Technique: Two-panel axial: CT | PSMA PET, 18F-PSMA tracer.
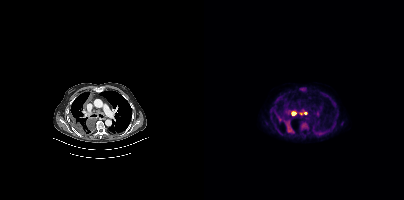
Findings: Coordinates are pixels of the whole 404×200 image, on the PET (right) panel. PSMA-avid tumor lesion bounding boxes (x0, y0)-(x1, y1): (279, 118)-(292, 132) / (301, 123)-(308, 129) / (299, 110)-(306, 114) / (292, 112)-(296, 115).